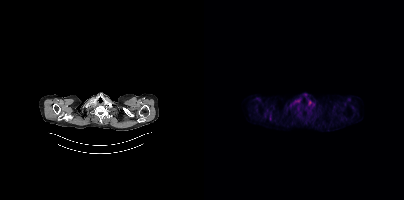
modality: PSMA PET/CT | tracer: 18F-PSMA | view: axial
Negative for PSMA-avid disease on this slice.